modality: PSMA PET/CT | tracer: [68Ga]Ga-PSMA-11 | view: axial
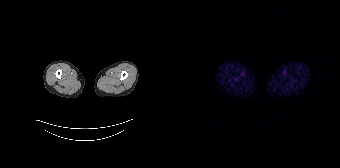
Negative for PSMA-avid disease on this slice.